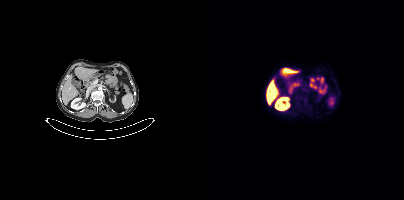
{"modality":"PSMA PET/CT","view":"axial","tracer":"18F-PSMA","image_size":[404,200],"boxes_on":"pet_panel","coord_format":"x0,y0,x1,y1","psma_avid_lesions":false}